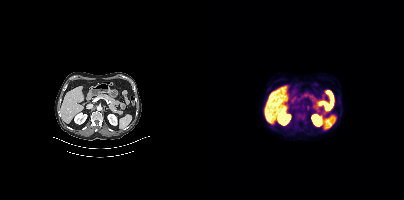
This slice has no annotated PSMA-avid lesion.